- Left: CT. Right: PSMA PET, same axial level, 68Ga tracer
- PET matrix 168×168, 4.1 mm in-plane voxel size
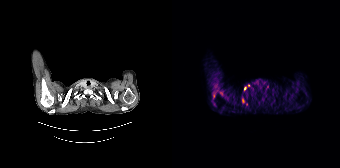
Findings: Coordinates are pixels of the whole 340×168 image, on the PET (right) panel. (showing 4 of 5 foci) PSMA-avid tumor lesion bounding box (x0, y0)-(x1, y1): (242, 98)-(244, 103). Small PSMA-avid foci (2 to 4 PET voxels across) near (center x, center y): (213, 95) | (244, 88) | (246, 104).